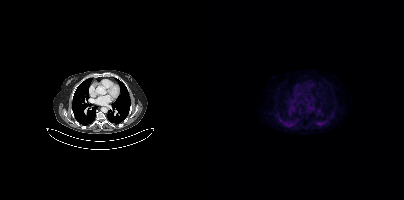
- Two-panel axial: CT | PSMA PET, 18F tracer
Findings: This slice has no annotated PSMA-avid lesion.